Paired axial CT (left) and PSMA PET (right), 18F-PSMA tracer. Acquired on Siemens Biograph mCT Flow 20. Slice position z = -1291 mm.
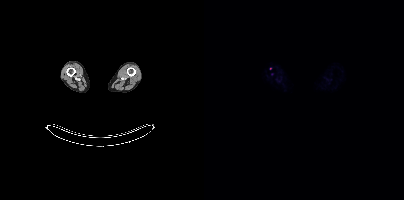
Only PSMA-avid lesion pieces thinner than 2 PET voxels on this slice (not listed).